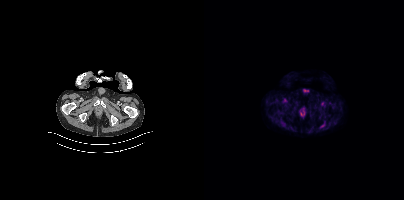
{"modality":"PSMA PET/CT","view":"axial","tracer":"18F-PSMA","image_size":[404,200],"boxes_on":"pet_panel","coord_format":"x0,y0,x1,y1","psma_avid_lesions":false}